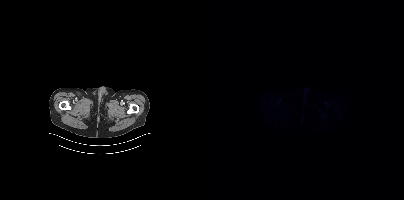
Technique: Paired axial CT (left) and PSMA PET (right), [18F]PSMA-1007 tracer. PET matrix 200×200, 4.1 mm in-plane voxel size.
Findings: No PSMA-avid tumor lesions on this slice.